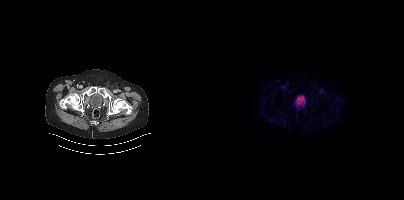
{"modality":"PSMA PET/CT","view":"axial","tracer":"[18F]PSMA-1007","image_size":[404,200],"boxes_on":"pet_panel","coord_format":"x0,y0,x1,y1","psma_avid_lesions":false}